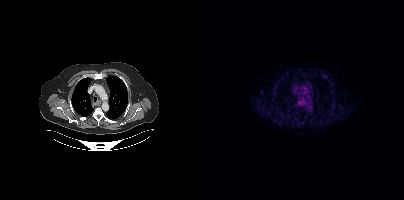
This slice has no annotated PSMA-avid lesion. Left: CT. Right: PSMA PET, same axial level, 18F-PSMA tracer. Acquired on Siemens Biograph mCT Flow 20. Slice position z = -221 mm.